Left: CT. Right: PSMA PET, same axial level, 18F-PSMA tracer. Slice 207 of 417.
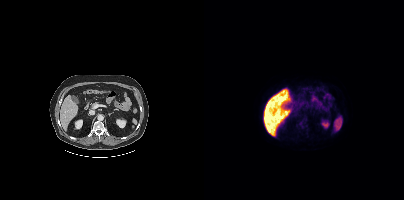
This slice has no annotated PSMA-avid lesion.